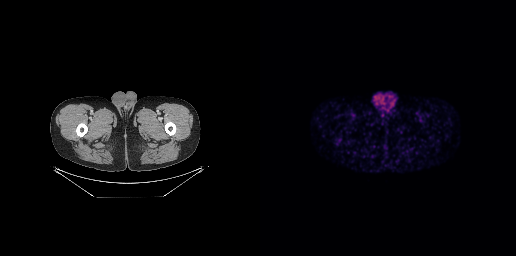
Findings: No PSMA-avid tumor lesions on this slice.
- Paired axial CT (left) and PSMA PET (right), 68Ga tracer